Paired axial CT (left) and PSMA PET (right), [18F]PSMA-1007 tracer. PET matrix 256×256, 2.7 mm in-plane voxel size.
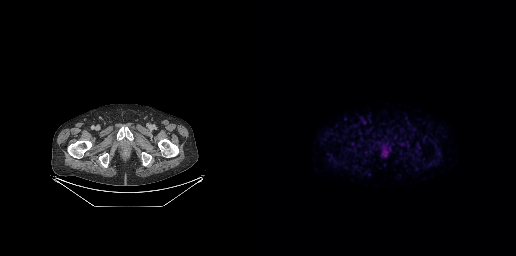
No PSMA-avid tumor lesions on this slice.